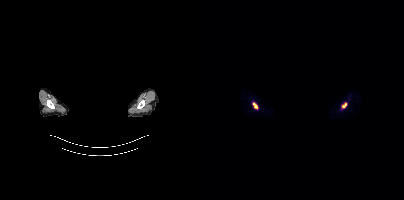
Technique: Left: CT. Right: PSMA PET, same axial level, 68Ga-PSMA tracer. acquired on Siemens Biograph mCT Flow 20.
Note: The head region is masked for de-identification.
Findings: Coordinates are pixels of the whole 404×200 image, on the PET (right) panel. PSMA-avid tumor lesion bounding boxes (x0,y0,x1,y1): [253,102,257,108]; [342,103,346,108].